Technique: Two-panel axial: CT | PSMA PET, 18F-PSMA tracer.
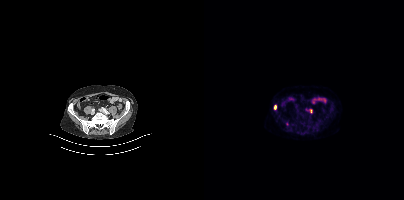
Findings: Coordinates are pixels of the whole 404×200 image, on the PET (right) panel. (showing 2 of 3 foci) PSMA-avid tumor lesion bounding box (x1, y1, x2, y2): x1=274 y1=105 x2=276 y2=109. Small PSMA-avid focus (2 to 4 PET voxels across) near (center x, center y): (310, 111).